- Left: CT. Right: PSMA PET, same axial level, [18F]PSMA-1007 tracer
- PET matrix 200×200, 4.1 mm in-plane voxel size
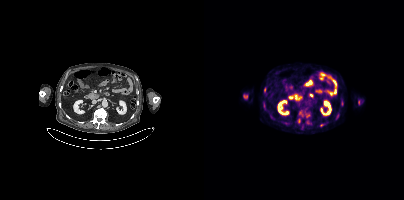
Findings: Coordinates are pixels of the whole 404×200 image, on the PET (right) panel. (showing 5 of 8 foci) PSMA-avid tumor lesion bounding boxes (x1, y1, x2, y2): x1=341 y1=100 x2=343 y2=104 | x1=264 y1=88 x2=265 y2=92. Small PSMA-avid foci (2 to 4 PET voxels across) near (center x, center y): (321, 125) | (264, 104) | (308, 115).